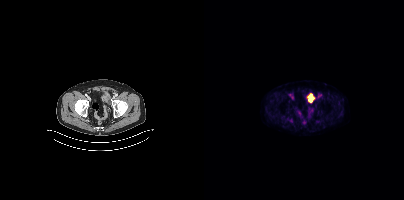
- Left: CT. Right: PSMA PET, same axial level, [18F]PSMA-1007 tracer
- slice position z = -1670 mm
Findings: Coordinates are pixels of the whole 404×200 image, on the PET (right) panel. PSMA-avid tumor lesion bounding box (x1, y1, x2, y2): x1=288 y1=118 x2=293 y2=122. Small PSMA-avid focus (2 to 4 PET voxels across) near (center x, center y): (311, 97).